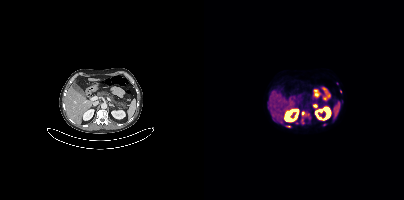
Findings: Coordinates are pixels of the whole 404×200 image, on the PET (right) panel. (showing 7 of 9 foci) PSMA-avid tumor lesion bounding boxes (x1, y1, x2, y2): x1=313 y1=104 x2=317 y2=107 | x1=302 y1=111 x2=304 y2=115. Small PSMA-avid foci (2 to 4 PET voxels across) near (center x, center y): (302, 123) | (297, 122) | (324, 124) | (340, 91) | (288, 126).
Technique: Paired axial CT (left) and PSMA PET (right), 18F-PSMA tracer. acquired on Siemens Biograph mCT Flow 20.